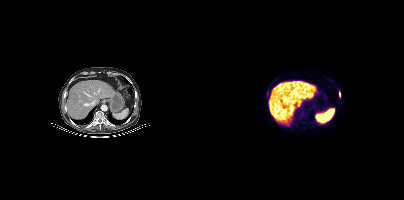
modality: PSMA PET/CT | tracer: 18F | view: axial | PET matrix: 200×200
Coordinates are pixels of the whole 404×200 image, on the PET (right) panel. PSMA-avid tumor lesion bounding box (x0, y0)-(x1, y1): (339, 92)-(340, 96). Small PSMA-avid foci (2 to 4 PET voxels across) near (center x, center y): (267, 93) / (288, 124).